Technique: Paired axial CT (left) and PSMA PET (right), 18F-PSMA tracer.
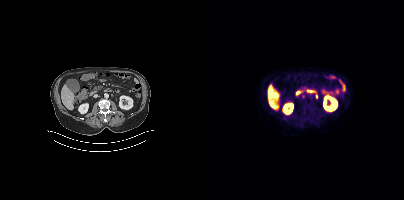
Findings: Coordinates are pixels of the whole 404×200 image, on the PET (right) panel. Small PSMA-avid foci (2 to 4 PET voxels across) near (center x, center y): (303, 95) | (316, 96).